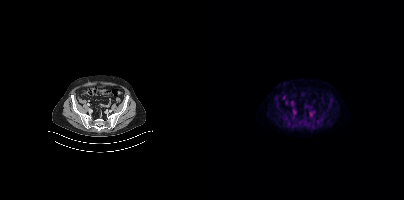
{"image_size":[404,200],"boxes_on":"pet_panel","coord_format":"x0,y0,x1,y1","lesion_bboxes":[[292,109,296,113],[290,102,294,105]],"modality":"PSMA PET/CT","view":"axial","tracer":"[18F]PSMA-1007"}